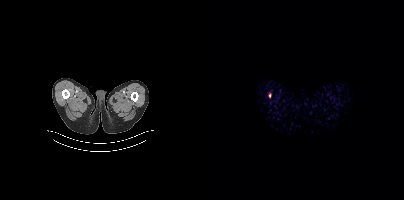
Paired axial CT (left) and PSMA PET (right), 18F-PSMA tracer. Slice position z = -158 mm. PET matrix 200×200, 4.1 mm in-plane voxel size. Coordinates are pixels of the whole 404×200 image, on the PET (right) panel. Small PSMA-avid focus (2 to 4 PET voxels across) near (center x, center y): (270, 95).